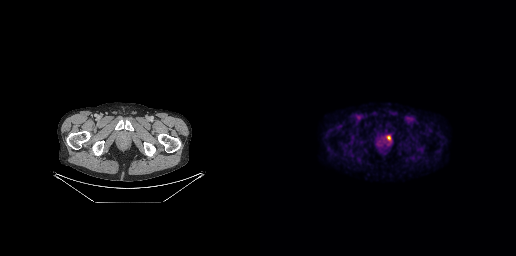
Technique: Paired axial CT (left) and PSMA PET (right), 18F-PSMA tracer. slice position z = -676 mm. PET matrix 256×256, 2.7 mm in-plane voxel size.
Findings: Coordinates are pixels of the whole 516×256 image, on the PET (right) panel. PSMA-avid tumor lesion bounding box (x1, y1, x2, y2): x1=386 y1=135 x2=391 y2=140.